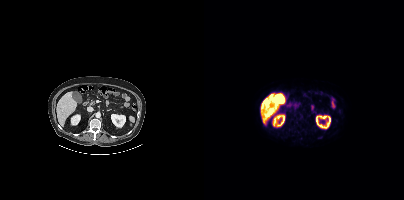
This slice has no annotated PSMA-avid lesion.